Left: CT. Right: PSMA PET, same axial level, 18F tracer. Slice 224 of 450.
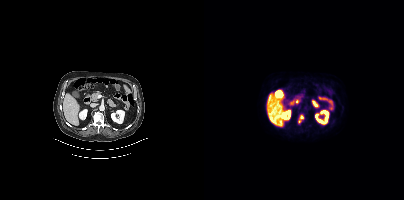
Coordinates are pixels of the whole 404×200 image, on the PET (right) panel. PSMA-avid tumor lesion bounding box (x1, y1, x2, y2): x1=298 y1=115 x2=303 y2=122.